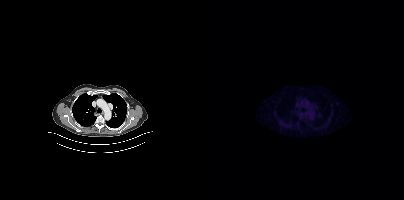
Findings: This slice has no annotated PSMA-avid lesion.
- Paired axial CT (left) and PSMA PET (right), [18F]PSMA-1007 tracer